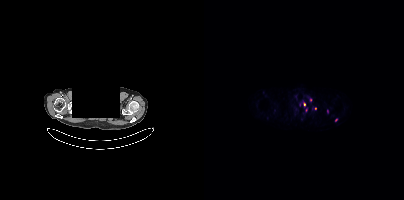
{"modality":"PSMA PET/CT","view":"axial","tracer":"68Ga-PSMA","image_size":[404,200],"boxes_on":"pet_panel","coord_format":"x0,y0,x1,y1","deidentification":"face masked with black rectangle","partial":true,"lesion_bboxes":[],"small_foci_centers":[[310,99],[304,104],[336,119],[315,108]]}